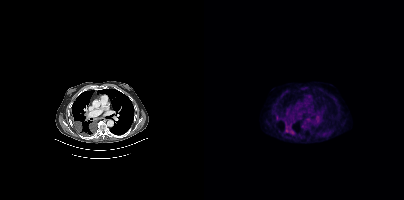
- Left: CT. Right: PSMA PET, same axial level, 18F-PSMA tracer
- acquired on Siemens Biograph mCT Flow 20
- slice position z = -1034 mm
Findings: Coordinates are pixels of the whole 404×200 image, on the PET (right) panel. PSMA-avid tumor lesion bounding boxes (x0,y0,x1,y1): [285,126,293,134], [276,115,279,119].